- Left: CT. Right: PSMA PET, same axial level, 18F tracer
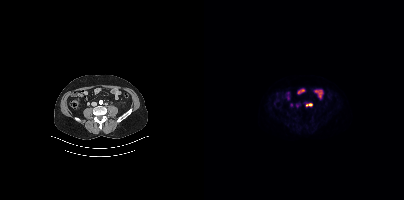
Findings: Coordinates are pixels of the whole 404×200 image, on the PET (right) panel. PSMA-avid tumor lesion bounding box (x1, y1, x2, y2): x1=306 y1=103 x2=312 y2=106.